Technique: Paired axial CT (left) and PSMA PET (right), [18F]PSMA-1007 tracer. PET matrix 200×200, 4.1 mm in-plane voxel size.
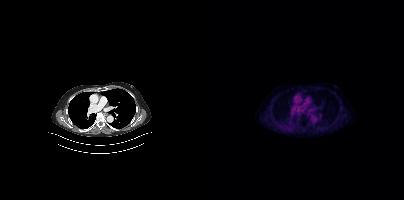
Findings: Negative for PSMA-avid disease on this slice.